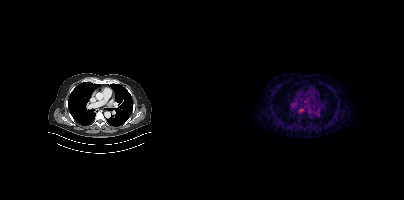
Only PSMA-avid lesion pieces thinner than 2 PET voxels on this slice (not listed). Left: CT. Right: PSMA PET, same axial level, 68Ga tracer.